Two-panel axial: CT | PSMA PET, 18F-PSMA tracer. Acquired on GE Discovery 690. Slice 120 of 299. PET matrix 256×256, 2.7 mm in-plane voxel size.
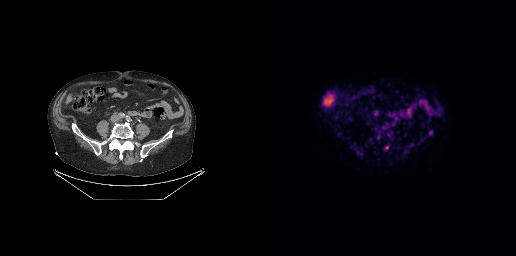
Coordinates are pixels of the whole 516×256 image, on the PET (right) panel. (showing 2 of 3 foci) Small PSMA-avid foci (2 to 4 PET voxels across) near (center x, center y): (386, 147); (431, 132).